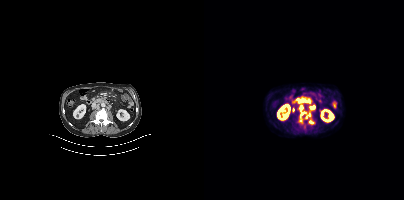
Findings: Coordinates are pixels of the whole 404×200 image, on the PET (right) panel. PSMA-avid tumor lesion bounding boxes (x0,y0,x1,y1): [299,105,310,122] [298,99,306,102] [310,105,315,109] [309,120,313,124].
Technique: Two-panel axial: CT | PSMA PET, 18F-PSMA tracer. slice 175 of 405. PET matrix 200×200, 4.1 mm in-plane voxel size.